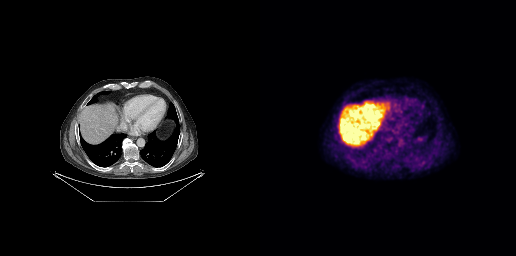
This slice has no annotated PSMA-avid lesion.